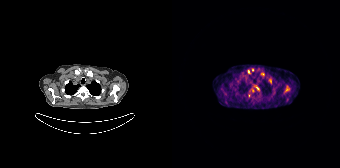
{"modality":"PSMA PET/CT","view":"axial","tracer":"68Ga","image_size":[340,168],"boxes_on":"pet_panel","coord_format":"x0,y0,x1,y1","partial":true,"lesion_bboxes":[[284,86,289,93],[250,88,254,92],[268,80,271,84]],"small_foci_centers":[[248,71],[263,73],[257,88]]}